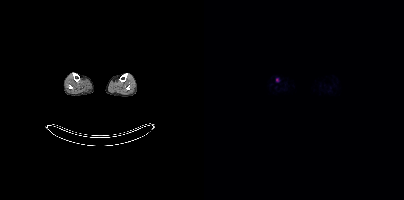
Paired axial CT (left) and PSMA PET (right), 18F tracer. Acquired on Siemens Biograph mCT Flow 20. Slice 202 of 963. Coordinates are pixels of the whole 404×200 image, on the PET (right) panel. Small PSMA-avid focus (2 to 4 PET voxels across) near (center x, center y): (277, 79).